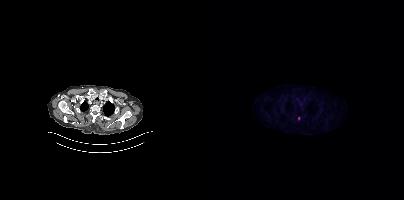
Coordinates are pixels of the whole 404×200 image, on the PET (right) panel. Small PSMA-avid focus (2 to 4 PET voxels across) near (center x, center y): (298, 118). Two-panel axial: CT | PSMA PET, 18F-PSMA tracer. Acquired on Siemens Biograph mCT Flow 20. PET matrix 200×200, 4.1 mm in-plane voxel size.